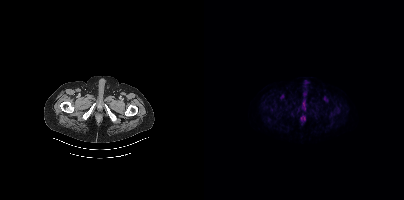
Negative for PSMA-avid disease on this slice.